- Left: CT. Right: PSMA PET, same axial level, 18F tracer
- acquired on Siemens Biograph mCT Flow 20
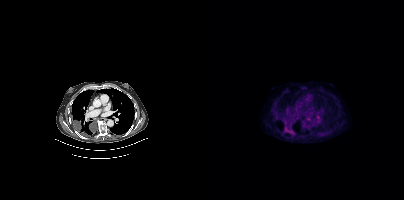
Findings: Coordinates are pixels of the whole 404×200 image, on the PET (right) panel. PSMA-avid tumor lesion bounding boxes (x0, y0)-(x1, y1): (285, 127)-(293, 134) | (275, 115)-(279, 119).